Technique: Left: CT. Right: PSMA PET, same axial level, 18F-PSMA tracer. acquired on Siemens Biograph mCT Flow 20. slice 65 of 397.
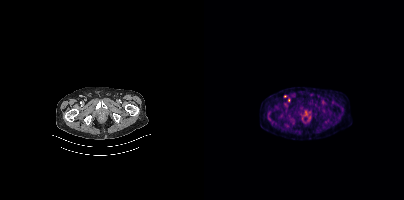
Findings: Coordinates are pixels of the whole 404×200 image, on the PET (right) panel. Small PSMA-avid foci (2 to 4 PET voxels across) near (center x, center y): (285, 96) | (288, 100).